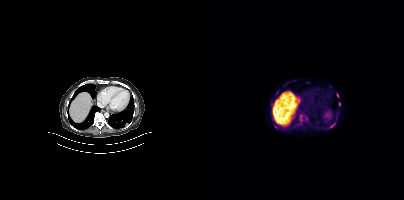
modality: PSMA PET/CT | tracer: [18F]PSMA-1007 | view: axial | PET matrix: 200×200
Coordinates are pixels of the whole 404×200 image, on the PET (right) panel. (showing 6 of 7 foci) PSMA-avid tumor lesion bounding boxes (x0, y0)-(x1, y1): (330, 122)-(336, 128); (274, 125)-(279, 128); (299, 119)-(301, 124). Small PSMA-avid foci (2 to 4 PET voxels across) near (center x, center y): (277, 92); (339, 104); (337, 95).